modality: PSMA PET/CT | tracer: 18F | view: axial
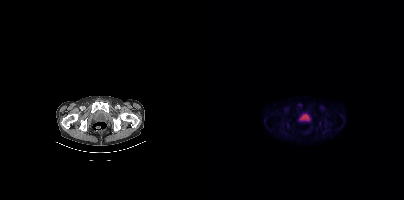
No PSMA-avid tumor lesions on this slice.